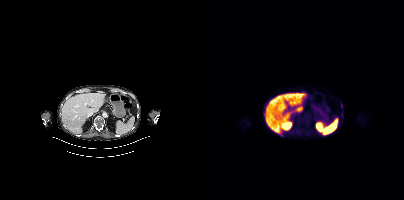
Two-panel axial: CT | PSMA PET, 18F-PSMA tracer. Slice 229 of 415. Coordinates are pixels of the whole 404×200 image, on the PET (right) panel. PSMA-avid tumor lesion bounding box (x1, y1, x2, y2): x1=341 y1=113 x2=342 y2=117. Small PSMA-avid focus (2 to 4 PET voxels across) near (center x, center y): (341, 105).